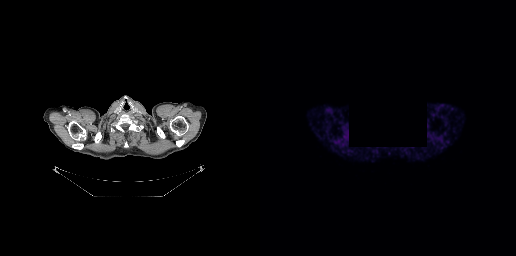
{"image_size":[516,256],"boxes_on":"pet_panel","coord_format":"x0,y0,x1,y1","psma_avid_lesions":false,"modality":"PSMA PET/CT","view":"axial","tracer":"[68Ga]Ga-PSMA-11","deidentification":"rectangle blanked before release"}